- Paired axial CT (left) and PSMA PET (right), 18F tracer
- slice 139 of 417
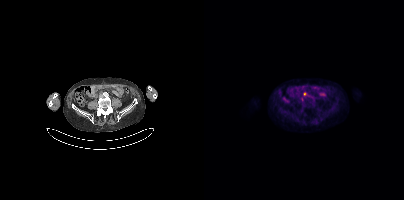
Findings: Coordinates are pixels of the whole 404×200 image, on the PET (right) panel. (showing 1 of 2 foci) PSMA-avid tumor lesion bounding box (x0, y0)-(x1, y1): (303, 92)-(308, 96).